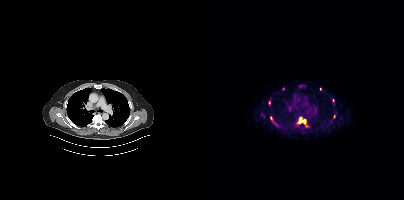
{"image_size":[404,200],"boxes_on":"pet_panel","coord_format":"x0,y0,x1,y1","partial":true,"lesion_bboxes":[[297,117,307,126]],"modality":"PSMA PET/CT","view":"axial","tracer":"18F"}